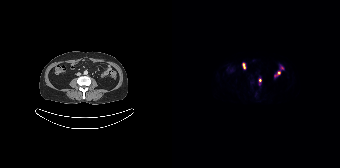
{"modality":"PSMA PET/CT","view":"axial","tracer":"[18F]PSMA-1007","image_size":[340,168],"boxes_on":"pet_panel","coord_format":"x0,y0,x1,y1","partial":true,"lesion_bboxes":[],"small_foci_centers":[[260,80]]}